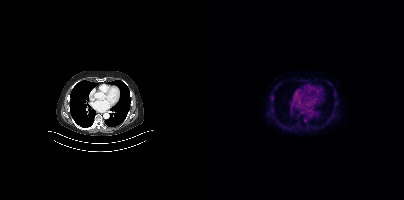
{"modality":"PSMA PET/CT","view":"axial","tracer":"[18F]PSMA-1007","image_size":[404,200],"boxes_on":"pet_panel","coord_format":"x0,y0,x1,y1","lesion_bboxes":[],"small_foci_centers":[[305,120]]}